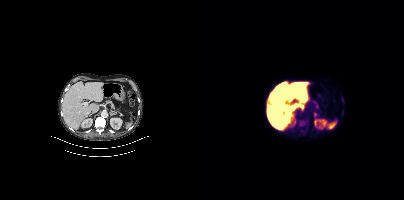
Coordinates are pixels of the whole 404×200 image, on the PET (right) panel. PSMA-avid tumor lesion bounding boxes (x1, y1, x2, y2): x1=299 y1=120 x2=306 y2=126 / x1=341 y1=96 x2=344 y2=103.